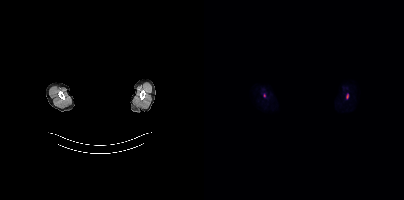
Any black rectangle over the head is a privacy mask, not anatomy. Paired axial CT (left) and PSMA PET (right), 18F tracer. Acquired on Siemens Biograph mCT Flow 20.
Coordinates are pixels of the whole 404×200 image, on the PET (right) panel. PSMA-avid tumor lesion bounding boxes (partial; 1 more focus not listed):
| # | x0 | y0 | x1 | y1 |
|---|---|---|---|---|
| 1 | 346 | 94 | 348 | 98 |